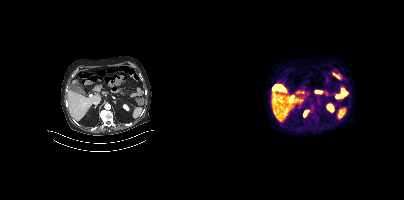
Coordinates are pixels of the whole 404×200 image, on the PET (right) panel. PSMA-avid tumor lesion bounding boxes:
| # | x0 | y0 | x1 | y1 |
|---|---|---|---|---|
| 1 | 303 | 110 | 308 | 117 |
Two-panel axial: CT | PSMA PET, [18F]PSMA-1007 tracer. Acquired on Siemens Biograph mCT Flow 20. PET matrix 200×200, 4.1 mm in-plane voxel size.